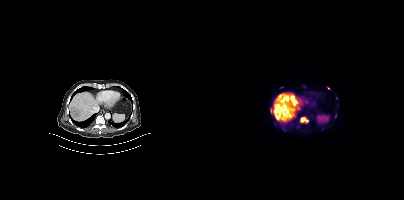
{"image_size":[404,200],"boxes_on":"pet_panel","coord_format":"x0,y0,x1,y1","lesion_bboxes":[[301,117,308,121],[270,108,272,113]],"small_foci_centers":[[328,88]],"modality":"PSMA PET/CT","view":"axial","tracer":"18F-PSMA"}